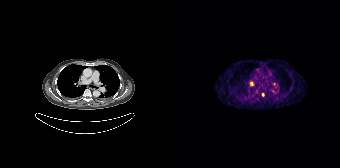
{"image_size":[340,168],"boxes_on":"pet_panel","coord_format":"x0,y0,x1,y1","partial":true,"lesion_bboxes":[],"small_foci_centers":[[251,83],[274,84],[263,94]],"modality":"PSMA PET/CT","view":"axial","tracer":"[68Ga]Ga-PSMA-11"}